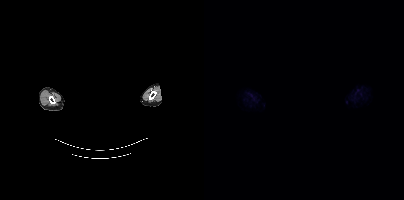
deidentification: privacy mask over head | modality: PSMA PET/CT | tracer: [18F]PSMA-1007 | view: axial
Negative for PSMA-avid disease on this slice.